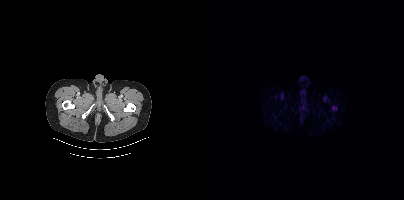
Coordinates are pixels of the whole 404×200 image, on the PET (right) panel. (showing 1 of 2 foci) Small PSMA-avid focus (2 to 4 PET voxels across) near (center x, center y): (333, 108).
modality: PSMA PET/CT | tracer: 18F | view: axial | PET matrix: 200×200